- Two-panel axial: CT | PSMA PET, 18F tracer
- acquired on Siemens Biograph mCT Flow 20
- slice position z = -956 mm
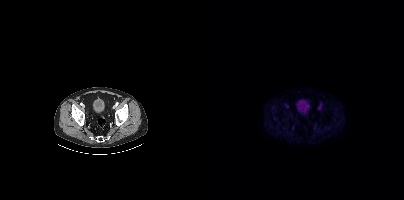
Findings: No tumor lesions annotated on this slice.